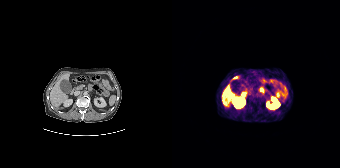
No tumor lesions annotated on this slice. Two-panel axial: CT | PSMA PET, [68Ga]Ga-PSMA-11 tracer. Acquired on Siemens Biograph 64-4R TruePoint. Slice 94 of 195.